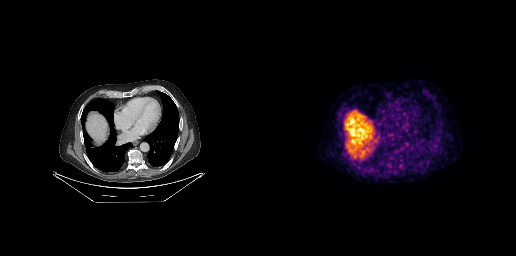
- Paired axial CT (left) and PSMA PET (right), 18F-PSMA tracer
- acquired on GE Discovery 690
- slice position z = -430 mm
Findings: Negative for PSMA-avid disease on this slice.